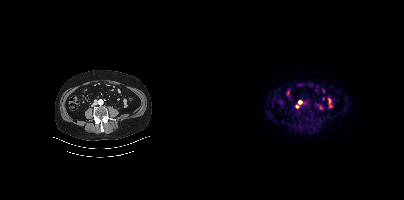
{"modality":"PSMA PET/CT","view":"axial","tracer":"[18F]PSMA-1007","image_size":[404,200],"boxes_on":"pet_panel","coord_format":"x0,y0,x1,y1","lesion_bboxes":[],"small_foci_centers":[[300,102],[296,106]]}